modality: PSMA PET/CT | tracer: [18F]PSMA-1007 | view: axial | PET matrix: 200×200
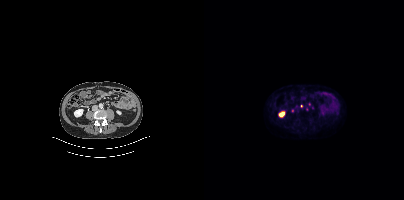
Coordinates are pixels of the whole 404×200 image, on the PET (right) panel. (showing 1 of 2 foci) Small PSMA-avid focus (2 to 4 PET voxels across) near (center x, center y): (301, 106).